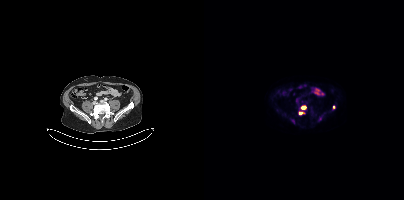
Coordinates are pixels of the whole 404×200 image, on the PET (right) panel. (showing 5 of 6 foci) PSMA-avid tumor lesion bounding boxes (x1, y1, x2, y2): x1=301 y1=105 x2=306 y2=109 | x1=299 y1=111 x2=304 y2=114. Small PSMA-avid foci (2 to 4 PET voxels across) near (center x, center y): (292, 120) | (333, 107) | (319, 118).